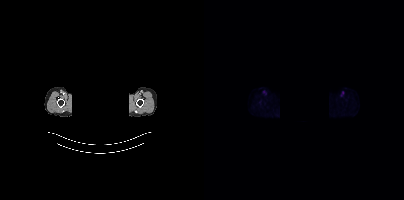
{"modality":"PSMA PET/CT","view":"axial","tracer":"18F-PSMA","image_size":[404,200],"boxes_on":"pet_panel","coord_format":"x0,y0,x1,y1","deidentification":"head region blacked out before release","psma_avid_lesions":false}